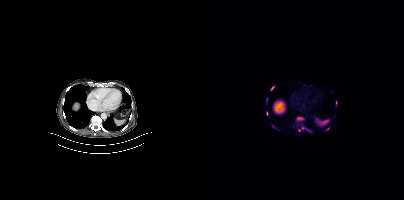
Left: CT. Right: PSMA PET, same axial level, 18F tracer. Acquired on Siemens Biograph mCT Flow 20. PET matrix 200×200, 4.1 mm in-plane voxel size. Coordinates are pixels of the whole 404×200 image, on the PET (right) panel. (showing 6 of 8 foci) PSMA-avid tumor lesion bounding boxes (x0, y0)-(x1, y1): (296, 117)-(303, 120) / (298, 126)-(306, 131) / (271, 86)-(274, 90) / (266, 98)-(267, 102). Small PSMA-avid foci (2 to 4 PET voxels across) near (center x, center y): (273, 126) / (327, 128).